- Left: CT. Right: PSMA PET, same axial level, 18F tracer
- PET matrix 200×200, 4.1 mm in-plane voxel size
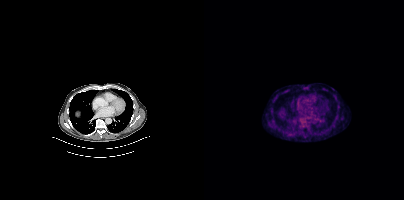
Findings: Coordinates are pixels of the whole 404×200 image, on the PET (right) panel. PSMA-avid tumor lesion bounding box (x0, y0)-(x1, y1): (299, 117)-(306, 124).